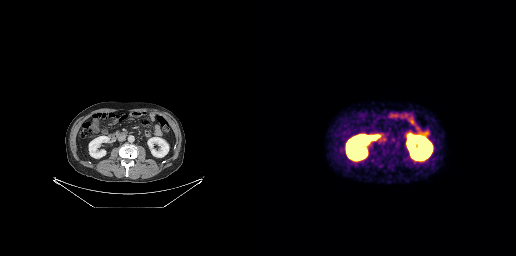
Negative for PSMA-avid disease on this slice.